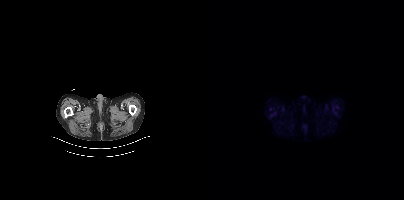
Findings: This slice has no annotated PSMA-avid lesion.
Technique: Paired axial CT (left) and PSMA PET (right), [18F]PSMA-1007 tracer.